Technique: Left: CT. Right: PSMA PET, same axial level, [18F]PSMA-1007 tracer.
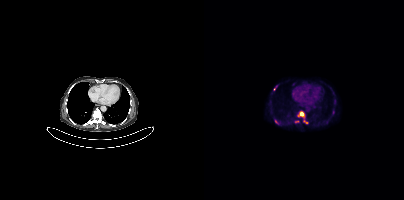
Findings: Coordinates are pixels of the whole 404×200 image, on the PET (right) panel. (showing 5 of 6 foci) PSMA-avid tumor lesion bounding boxes (x0, y0)-(x1, y1): (299, 111)-(307, 123) | (274, 119)-(280, 124) | (332, 110)-(334, 114). Small PSMA-avid foci (2 to 4 PET voxels across) near (center x, center y): (296, 121) | (274, 89).